modality: PSMA PET/CT | tracer: 18F-PSMA | view: axial | PET matrix: 168×168 | deidentification: head region blacked out before release
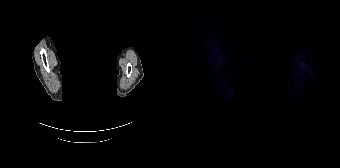
Negative for PSMA-avid disease on this slice.